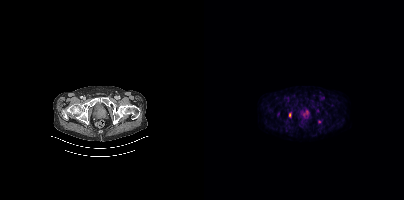
Coordinates are pixels of the whole 404×200 image, on the PET (right) panel. PSMA-avid tumor lesion bounding boxes (partial; 1 more focus not listed):
| # | x0 | y0 | x1 | y1 |
|---|---|---|---|---|
| 1 | 289 | 113 | 291 | 117 |
Small PSMA-avid focus (2 to 4 PET voxels across) near (center x, center y): (319, 121).
Left: CT. Right: PSMA PET, same axial level, 18F-PSMA tracer. Slice 45 of 427. PET matrix 200×200, 4.1 mm in-plane voxel size.